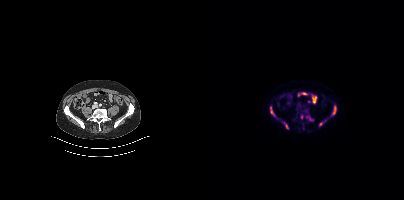
Coordinates are pixels of the whole 404×200 image, on the PET (right) panel. PSMA-avid tumor lesion bounding boxes:
| # | x0 | y0 | x1 | y1 |
|---|---|---|---|---|
| 1 | 306 | 114 | 313 | 121 |
| 2 | 332 | 106 | 336 | 114 |
| 3 | 270 | 106 | 274 | 116 |
| 4 | 319 | 122 | 323 | 126 |
| 5 | 284 | 122 | 288 | 128 |
Small PSMA-avid focus (2 to 4 PET voxels across) near (center x, center y): (301, 116).
Two-panel axial: CT | PSMA PET, 18F tracer. Acquired on Siemens Biograph mCT Flow 20. PET matrix 200×200, 4.1 mm in-plane voxel size.